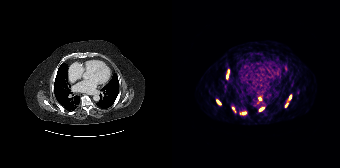
{"modality":"PSMA PET/CT","view":"axial","tracer":"68Ga","image_size":[340,168],"boxes_on":"pet_panel","coord_format":"x0,y0,x1,y1","partial":true,"lesion_bboxes":[[259,107,264,111],[288,94,291,100],[216,100,221,104],[284,103,288,107],[226,74,228,78]],"small_foci_centers":[[259,98],[243,113],[233,108],[228,70]]}